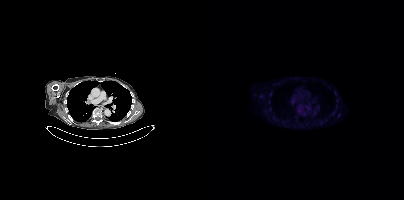
Coordinates are pixels of the whole 404×200 image, on the PET (right) panel. (showing 1 of 3 foci) Small PSMA-avid focus (2 to 4 PET voxels across) near (center x, center y): (335, 93).